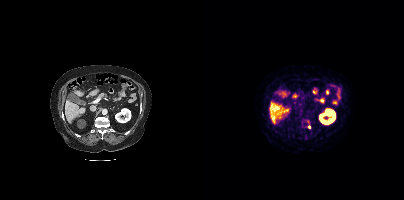
{"image_size":[404,200],"boxes_on":"pet_panel","coord_format":"x0,y0,x1,y1","partial":true,"lesion_bboxes":[],"small_foci_centers":[[309,126]],"modality":"PSMA PET/CT","view":"axial","tracer":"68Ga"}